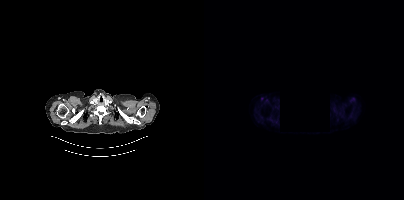
Left: CT. Right: PSMA PET, same axial level, [18F]PSMA-1007 tracer. PET matrix 200×200, 4.1 mm in-plane voxel size. A black rectangle in this scan is a privacy mask, not anatomy. No PSMA-avid tumor lesions on this slice.